A rectangular block over the head has been blanked out for de-identification. Left: CT. Right: PSMA PET, same axial level, [68Ga]Ga-PSMA-11 tracer. PET matrix 168×168, 4.1 mm in-plane voxel size.
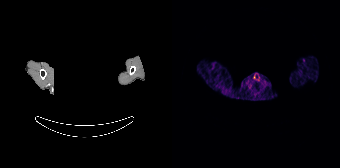
No PSMA-avid tumor lesions on this slice.